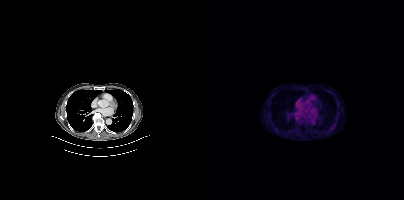
Only PSMA-avid lesion pieces thinner than 2 PET voxels on this slice (not listed).